Technique: Two-panel axial: CT | PSMA PET, 18F-PSMA tracer.
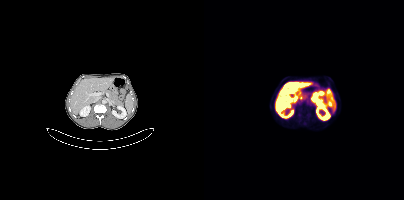
Findings: Coordinates are pixels of the whole 404×200 image, on the PET (right) panel. PSMA-avid tumor lesion bounding box (x0, y0)-(x1, y1): (300, 107)-(306, 112).